- Left: CT. Right: PSMA PET, same axial level, 18F-PSMA tracer
- acquired on Siemens Biograph mCT Flow 20
- privacy masking over the head, with the pixels inside a rectangle set to black
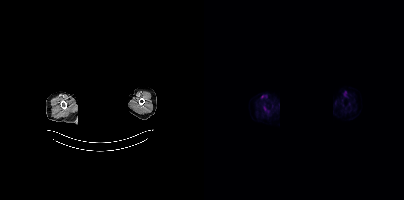
Findings: This slice has no annotated PSMA-avid lesion.